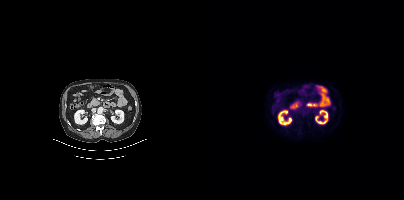
modality: PSMA PET/CT | tracer: 18F-PSMA | view: axial | PET matrix: 200×200
This slice has no annotated PSMA-avid lesion.